Two-panel axial: CT | PSMA PET, 68Ga tracer. Slice position z = -1185 mm.
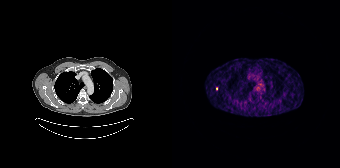
Only PSMA-avid lesion pieces thinner than 2 PET voxels on this slice (not listed).